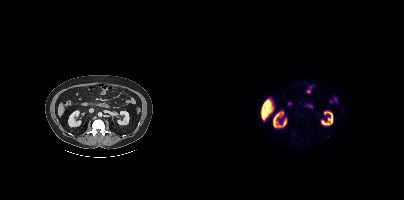
Findings: Negative for PSMA-avid disease on this slice.
Technique: Two-panel axial: CT | PSMA PET, 18F tracer. slice position z = -1230 mm.